Technique: Left: CT. Right: PSMA PET, same axial level, 18F tracer. acquired on Siemens Biograph 64-4R TruePoint. slice 117 of 165.
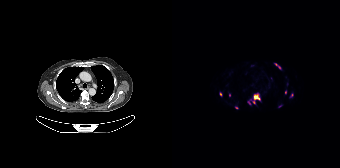
Findings: Coordinates are pixels of the whole 340×168 image, on the PET (right) panel. (showing 7 of 8 foci) PSMA-avid tumor lesion bounding boxes (x0, y0)-(x1, y1): (248, 93)-(260, 104) / (274, 63)-(280, 69) / (290, 93)-(293, 97) / (219, 92)-(222, 96). Small PSMA-avid foci (2 to 4 PET voxels across) near (center x, center y): (285, 92) / (229, 95) / (236, 107).